- Paired axial CT (left) and PSMA PET (right), [18F]PSMA-1007 tracer
- PET matrix 200×200, 4.1 mm in-plane voxel size
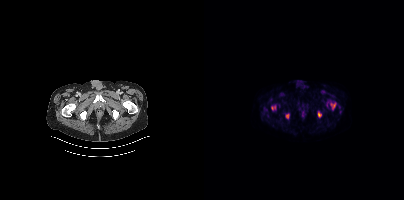
Findings: Coordinates are pixels of the whole 404×200 image, on the PET (right) panel. (showing 4 of 5 foci) PSMA-avid tumor lesion bounding boxes (x1, y1, x2, y2): x1=271 y1=105 x2=276 y2=110; x1=331 y1=103 x2=335 y2=108; x1=285 y1=113 x2=289 y2=118; x1=318 y1=112 x2=321 y2=117.